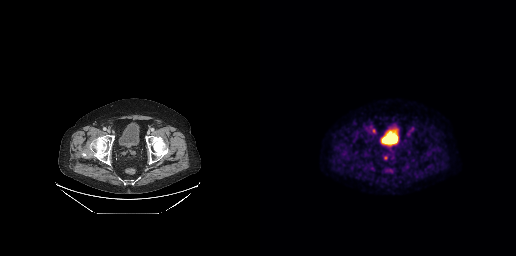
Technique: Two-panel axial: CT | PSMA PET, 18F tracer. acquired on GE Discovery 690. slice 96 of 299.
Findings: Coordinates are pixels of the whole 516×256 image, on the PET (right) panel. PSMA-avid tumor lesion bounding boxes (x0, y0)-(x1, y1): (371, 129)-(376, 133) | (384, 155)-(387, 159).